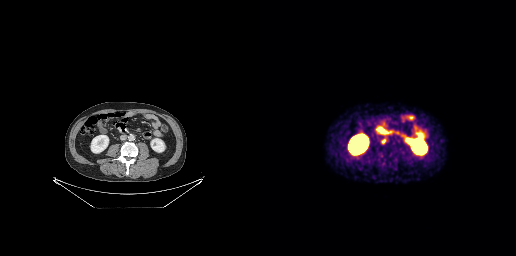
{"modality":"PSMA PET/CT","view":"axial","tracer":"68Ga-PSMA","image_size":[516,256],"boxes_on":"pet_panel","coord_format":"x0,y0,x1,y1","lesion_bboxes":[[382,139,385,143]]}